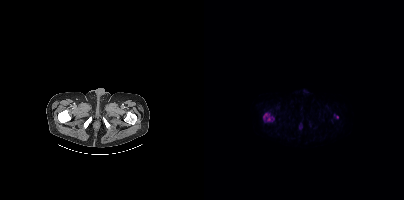
Technique: Left: CT. Right: PSMA PET, same axial level, [18F]PSMA-1007 tracer. PET matrix 200×200, 4.1 mm in-plane voxel size.
Findings: Coordinates are pixels of the whole 404×200 image, on the PET (right) panel. (showing 2 of 3 foci) PSMA-avid tumor lesion bounding box (x0,y0,x1,y1): [263,114,272,121]. Small PSMA-avid focus (2 to 4 PET voxels across) near (center x, center y): (337, 117).